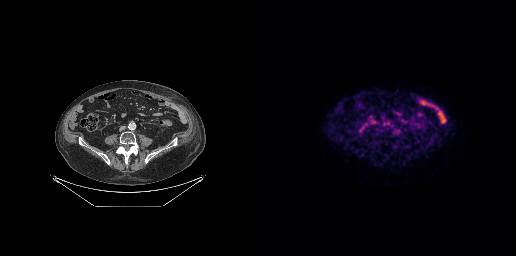
modality: PSMA PET/CT | tracer: 18F-PSMA | view: axial
Coordinates are pixels of the whole 516×256 image, on the PET (right) panel. (showing 1 of 2 foci) Small PSMA-avid focus (2 to 4 PET voxels across) near (center x, center y): (384, 123).